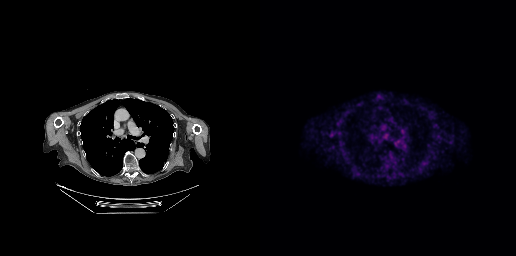
Coordinates are pixels of the whole 516×256 image, on the PET (right) panel. PSMA-avid tumor lesion bounding boxes (x1, y1, x2, y2): x1=381 y1=124 x2=386 y2=130; x1=382 y1=134 x2=388 y2=139.